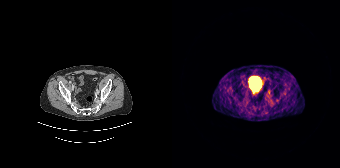
No PSMA-avid tumor lesions on this slice. Two-panel axial: CT | PSMA PET, 68Ga tracer. Slice 70 of 195.